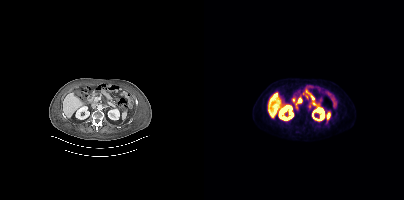
- Two-panel axial: CT | PSMA PET, 18F-PSMA tracer
- slice 156 of 344
- PET matrix 200×200, 4.1 mm in-plane voxel size
Findings: No PSMA-avid tumor lesions on this slice.